- Two-panel axial: CT | PSMA PET, [68Ga]Ga-PSMA-11 tracer
- slice 282 of 450
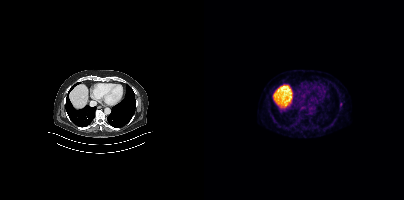
Findings: Coordinates are pixels of the whole 404×200 image, on the PET (right) panel. Small PSMA-avid focus (2 to 4 PET voxels across) near (center x, center y): (341, 104).